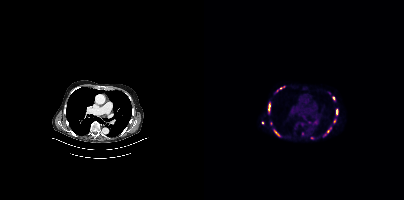
Coordinates are pixels of the whole 404×200 image, on the PET (right) panel. (showing 6 of 13 foci) PSMA-avid tumor lesion bounding boxes (x0,y0,x1,y1): [268,104,270,111], [336,109,337,114]. Small PSMA-avid foci (2 to 4 PET voxels across) near (center x, center y): (303, 116), (328, 131), (333, 98), (262, 122).
modality: PSMA PET/CT | tracer: [68Ga]Ga-PSMA-11 | view: axial | PET matrix: 200×200